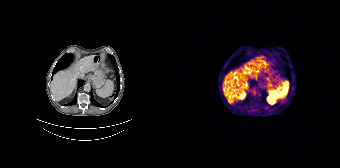
Negative for PSMA-avid disease on this slice. Left: CT. Right: PSMA PET, same axial level, 68Ga tracer. Acquired on Siemens Biograph 64-4R TruePoint.